Left: CT. Right: PSMA PET, same axial level, [18F]PSMA-1007 tracer. Acquired on Siemens Biograph mCT Flow 20. Slice 347 of 417. PET matrix 200×200, 4.1 mm in-plane voxel size.
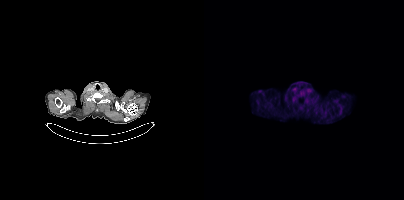
Negative for PSMA-avid disease on this slice.